modality: PSMA PET/CT | tracer: 18F-PSMA | view: axial
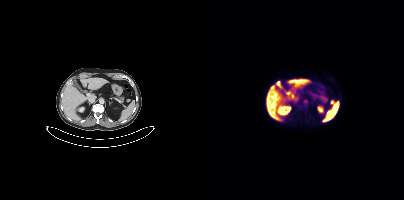
Coordinates are pixels of the whole 404×200 image, on the PET (right) panel. PSMA-avid tumor lesion bounding box (x0,y0,x1,y1): [330,100,335,104].